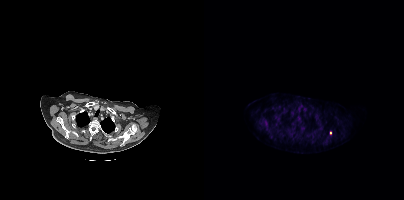
{"modality":"PSMA PET/CT","view":"axial","tracer":"18F","image_size":[404,200],"boxes_on":"pet_panel","coord_format":"x0,y0,x1,y1","lesion_bboxes":[],"small_foci_centers":[[330,132]]}